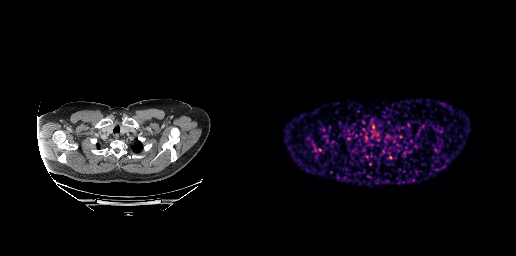
No PSMA-avid tumor lesions on this slice.